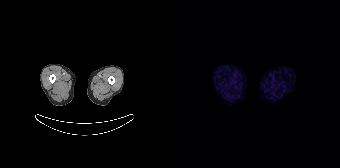
modality: PSMA PET/CT | tracer: 68Ga-PSMA | view: axial | PET matrix: 168×168
This slice has no annotated PSMA-avid lesion.